modality: PSMA PET/CT | tracer: 68Ga | view: axial
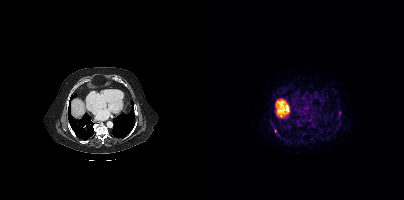
Coordinates are pixels of the whole 404×200 image, on the PET (right) panel. Small PSMA-avid focus (2 to 4 PET voxels across) near (center x, center y): (275, 130).